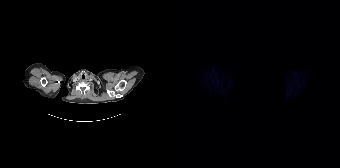
modality: PSMA PET/CT | tracer: 18F-PSMA | view: axial | deidentification: region blacked out before release
Negative for PSMA-avid disease on this slice.